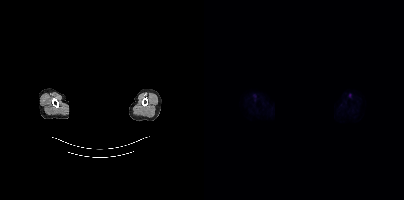
This slice has no annotated PSMA-avid lesion. Paired axial CT (left) and PSMA PET (right), [18F]PSMA-1007 tracer. Acquired on Siemens Biograph mCT Flow 20. Slice 416 of 442. An anonymization step blacked out a rectangle over the head in this scan.